Technique: Paired axial CT (left) and PSMA PET (right), [18F]PSMA-1007 tracer.
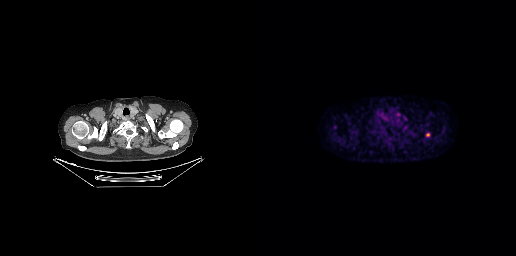
Findings: Coordinates are pixels of the whole 516×256 image, on the PET (right) panel. Small PSMA-avid focus (2 to 4 PET voxels across) near (center x, center y): (427, 134).